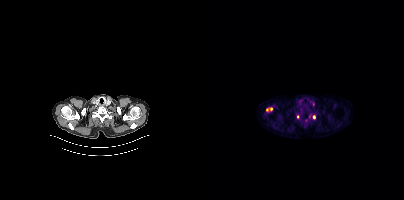
{"image_size":[404,200],"boxes_on":"pet_panel","coord_format":"x0,y0,x1,y1","lesion_bboxes":[],"small_foci_centers":[[314,116],[271,109],[297,116],[267,109]],"modality":"PSMA PET/CT","view":"axial","tracer":"[18F]PSMA-1007"}